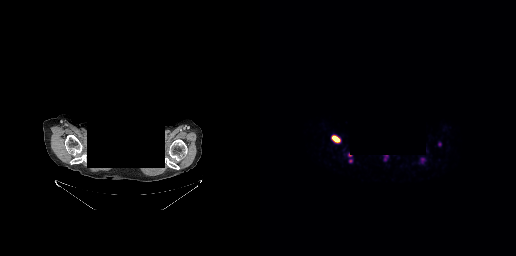
Findings: Coordinates are pixels of the whole 516×256 image, on the PET (right) panel. (showing 1 of 3 foci) PSMA-avid tumor lesion bounding box (x0,y0,x1,y1): [332,136,339,141].
Technique: Paired axial CT (left) and PSMA PET (right), 68Ga-PSMA tracer.
Note: Privacy masking over the head, with the pixels inside a rectangle set to black.